modality: PSMA PET/CT | tracer: 68Ga | view: axial | PET matrix: 256×256
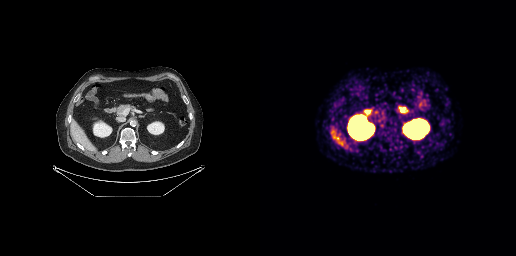
This slice has no annotated PSMA-avid lesion.